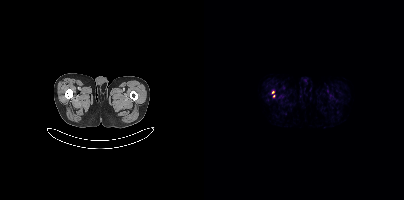
Coordinates are pixels of the whole 404×200 image, on the PET (right) panel. Small PSMA-avid foci (2 to 4 PET voxels across) near (center x, center y): (272, 92), (273, 95).
modality: PSMA PET/CT | tracer: 18F | view: axial | PET matrix: 200×200